Left: CT. Right: PSMA PET, same axial level, 18F-PSMA tracer.
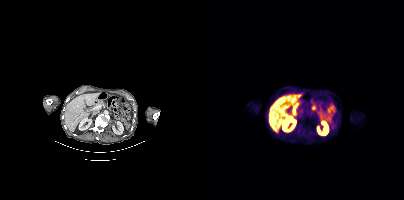
No PSMA-avid tumor lesions on this slice.